Paired axial CT (left) and PSMA PET (right), 18F-PSMA tracer. Acquired on Siemens Biograph mCT Flow 20.
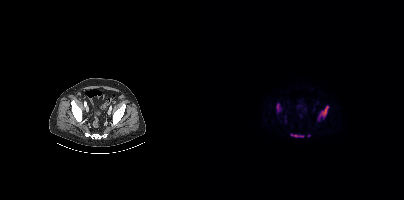
Coordinates are pixels of the whole 404×200 image, on the PET (right) panel. PSMA-avid tumor lesion bounding boxes (x0, y0)-(x1, y1): (317, 105)-(329, 120) / (290, 134)-(303, 137) / (276, 103)-(280, 112). Small PSMA-avid focus (2 to 4 PET voxels across) near (center x, center y): (309, 135).